- Left: CT. Right: PSMA PET, same axial level, 18F-PSMA tracer
- slice 289 of 395
- PET matrix 200×200, 4.1 mm in-plane voxel size
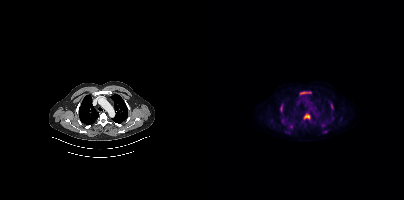
Findings: Coordinates are pixels of the whole 404×200 image, on the PET (right) panel. PSMA-avid tumor lesion bounding boxes (x0,y0,x1,y1): [304,114,309,118]; [300,92,310,94]; [280,104,282,111]; [330,103,333,108]; [322,130,327,132]. Small PSMA-avid focus (2 to 4 PET voxels across) near (center x, center y): (332, 118).